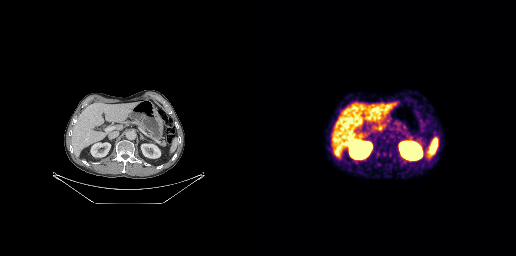
Two-panel axial: CT | PSMA PET, [68Ga]Ga-PSMA-11 tracer. Coordinates are pixels of the whole 516×256 image, on the PET (right) panel. Small PSMA-avid foci (2 to 4 PET voxels across) near (center x, center y): (383, 137) | (387, 141) | (391, 136).